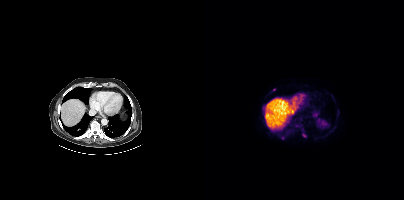
{"image_size":[404,200],"boxes_on":"pet_panel","coord_format":"x0,y0,x1,y1","partial":true,"lesion_bboxes":[[302,133,306,137]],"small_foci_centers":[[282,137]],"modality":"PSMA PET/CT","view":"axial","tracer":"[18F]PSMA-1007"}